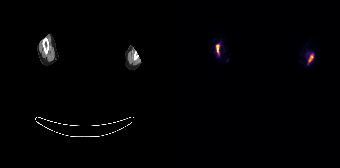
{"modality":"PSMA PET/CT","view":"axial","tracer":"18F","image_size":[340,168],"boxes_on":"pet_panel","coord_format":"x0,y0,x1,y1","lesion_bboxes":[[309,54,313,61],[217,45,218,51]],"deidentification":"head region blanked (face removed)"}